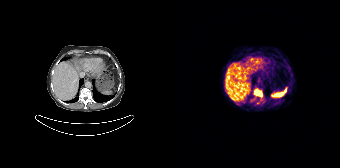
Two-panel axial: CT | PSMA PET, 68Ga-PSMA tracer. Slice position z = -868 mm. PET matrix 168×168, 4.1 mm in-plane voxel size.
Coordinates are pixels of the whole 340×168 image, on the PET (right) panel. PSMA-avid tumor lesion bounding boxes:
| # | x0 | y0 | x1 | y1 |
|---|---|---|---|---|
| 1 | 254 | 89 | 262 | 97 |